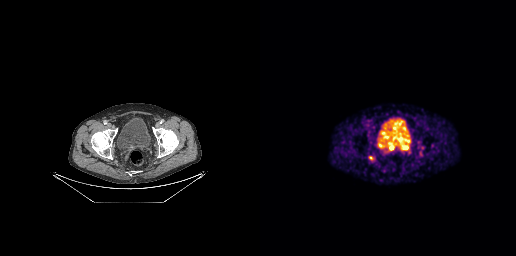
Technique: Left: CT. Right: PSMA PET, same axial level, [68Ga]Ga-PSMA-11 tracer. PET matrix 256×256, 2.7 mm in-plane voxel size.
Findings: Coordinates are pixels of the whole 516×256 image, on the PET (right) panel. PSMA-avid tumor lesion bounding box (x0,y0,x1,y1): [402,145,408,150]. Small PSMA-avid foci (2 to 4 PET voxels across) near (center x, center y): (391, 147) (370, 157).